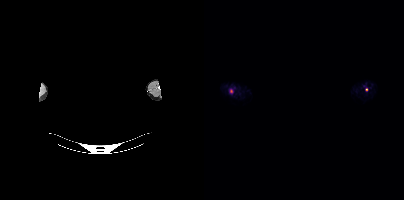
Technique: Two-panel axial: CT | PSMA PET, 18F tracer. PET matrix 200×200, 4.1 mm in-plane voxel size.
Note: The face region was removed for patient privacy by blanking a rectangle over the head.
Findings: Coordinates are pixels of the whole 404×200 image, on the PET (right) panel. Small PSMA-avid foci (2 to 4 PET voxels across) near (center x, center y): (231, 90), (366, 89).